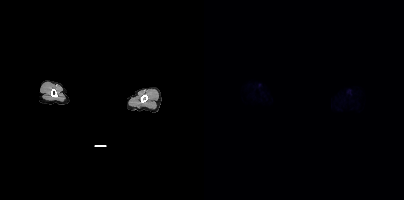
- any black rectangle over the head is a privacy mask, not anatomy
- Two-panel axial: CT | PSMA PET, 18F-PSMA tracer
- acquired on Siemens Biograph mCT Flow 20
Findings: No tumor lesions annotated on this slice.